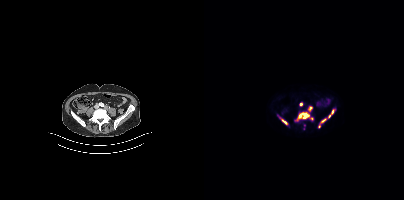
Technique: Left: CT. Right: PSMA PET, same axial level, [18F]PSMA-1007 tracer. acquired on Siemens Biograph mCT Flow 20. slice 123 of 403.
Findings: Coordinates are pixels of the whole 404×200 image, on the PET (right) panel. PSMA-avid tumor lesion bounding boxes (x0,y0,x1,y1): [298,112,309,118] [328,110,334,117] [320,118,326,123] [281,119,287,124]. Small PSMA-avid foci (2 to 4 PET voxels across) near (center x, center y): (301, 104) (319, 126) (310, 108) (311, 118).